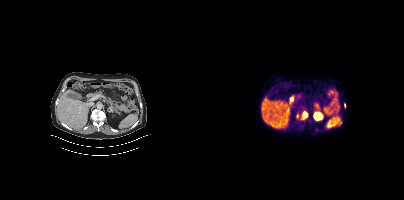
Findings: Coordinates are pixels of the whole 404×200 image, on the PET (right) panel. PSMA-avid tumor lesion bounding box (x1, y1, x2, y2): x1=303 y1=112 x2=307 y2=116.
- Paired axial CT (left) and PSMA PET (right), [18F]PSMA-1007 tracer
- slice position z = -660 mm